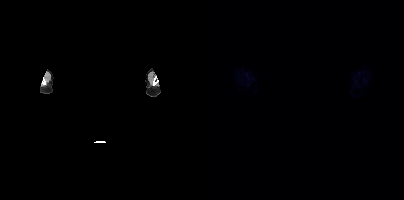
{"modality":"PSMA PET/CT","view":"axial","tracer":"18F","image_size":[404,200],"boxes_on":"pet_panel","coord_format":"x0,y0,x1,y1","psma_avid_lesions":false,"de-identification":"rectangular block over head set to black"}